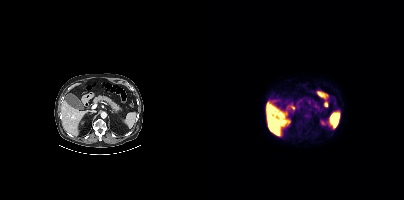
Negative for PSMA-avid disease on this slice. Left: CT. Right: PSMA PET, same axial level, [18F]PSMA-1007 tracer. Slice 225 of 435. PET matrix 200×200, 4.1 mm in-plane voxel size.